Paired axial CT (left) and PSMA PET (right), 18F-PSMA tracer. PET matrix 200×200, 4.1 mm in-plane voxel size.
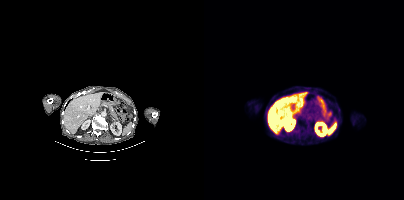
Only PSMA-avid lesion pieces thinner than 2 PET voxels on this slice (not listed).